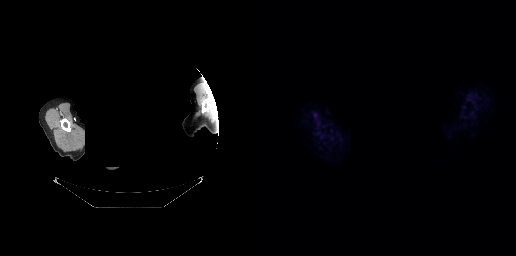
No PSMA-avid tumor lesions on this slice.
redaction: privacy mask over head | modality: PSMA PET/CT | tracer: [68Ga]Ga-PSMA-11 | view: axial